Paired axial CT (left) and PSMA PET (right), 68Ga-PSMA tracer. Slice 40 of 263.
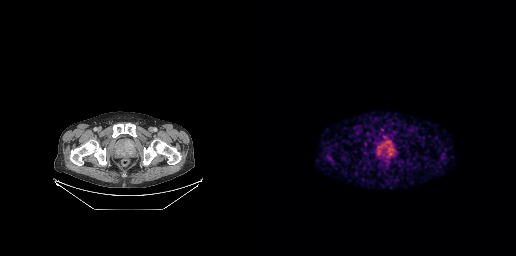
Coordinates are pixels of the whole 516×256 image, on the PET (right) panel. PSMA-avid tumor lesion bounding boxes:
| # | x0 | y0 | x1 | y1 |
|---|---|---|---|---|
| 1 | 376 | 140 | 395 | 157 |
Small PSMA-avid focus (2 to 4 PET voxels across) near (center x, center y): (385, 137).